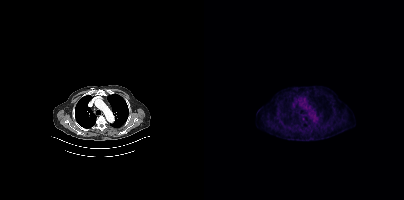
Coordinates are pixels of the whole 404×200 image, on the PET (right) panel. Small PSMA-avid focus (2 to 4 PET voxels across) near (center x, center y): (303, 118). Two-panel axial: CT | PSMA PET, 18F-PSMA tracer. Slice position z = -962 mm. PET matrix 200×200, 4.1 mm in-plane voxel size.